A rectangular block over the head has been blanked out for de-identification. Paired axial CT (left) and PSMA PET (right), 18F tracer. Slice 425 of 431.
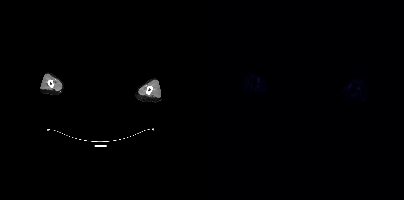
No tumor lesions annotated on this slice.